Paired axial CT (left) and PSMA PET (right), [18F]PSMA-1007 tracer. Acquired on Siemens Biograph mCT Flow 20. Slice 29 of 429.
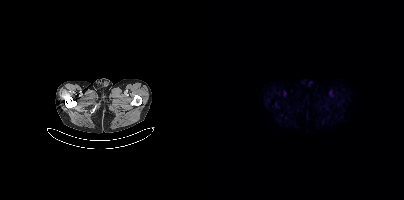
No PSMA-avid tumor lesions on this slice.